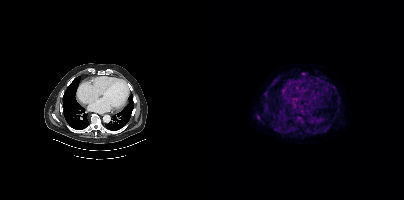
Coordinates are pixels of the whole 404×200 image, on the PET (right) panel. (showing 1 of 2 foci) Small PSMA-avid focus (2 to 4 PET voxels across) near (center x, center y): (303, 73).